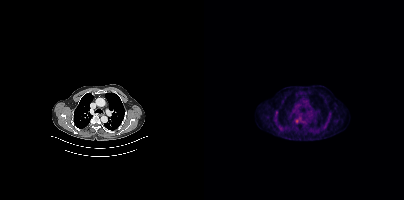
- Two-panel axial: CT | PSMA PET, [18F]PSMA-1007 tracer
Findings: Coordinates are pixels of the whole 404×200 image, on the PET (right) panel. Small PSMA-avid focus (2 to 4 PET voxels across) near (center x, center y): (296, 120).